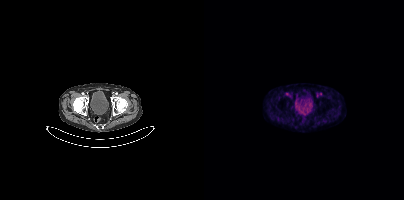
Findings: No tumor lesions annotated on this slice.
Technique: Paired axial CT (left) and PSMA PET (right), 18F tracer.